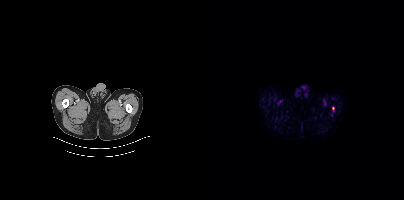
Negative for PSMA-avid disease on this slice.